Technique: Left: CT. Right: PSMA PET, same axial level, [68Ga]Ga-PSMA-11 tracer. PET matrix 168×168, 4.1 mm in-plane voxel size.
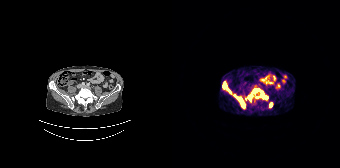
Findings: Coordinates are pixels of the whole 340×168 image, on the PET (right) panel. (showing 6 of 8 foci) PSMA-avid tumor lesion bounding boxes (x0,y0,x1,y1): [234,94,244,104]; [223,82,231,93]; [262,92,267,99]; [248,95,251,100]; [254,89,259,91]; [270,103,272,107].